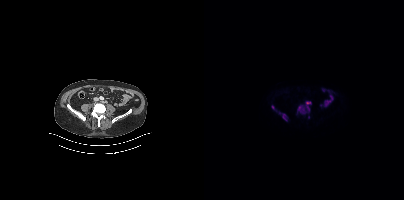
- Paired axial CT (left) and PSMA PET (right), 18F-PSMA tracer
- acquired on Siemens Biograph mCT Flow 20
Findings: Coordinates are pixels of the whole 404×200 image, on the PET (right) panel. (showing 3 of 4 foci) PSMA-avid tumor lesion bounding boxes (x0,y0,x1,y1): [297,101,311,112] [282,113,287,120] [271,105,274,109].